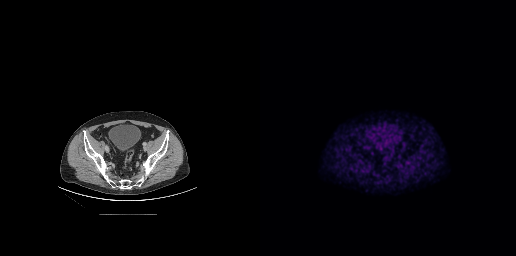
No PSMA-avid tumor lesions on this slice.